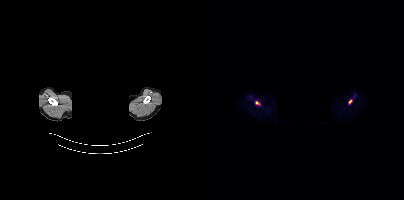
{"image_size":[404,200],"boxes_on":"pet_panel","coord_format":"x0,y0,x1,y1","partial":true,"lesion_bboxes":[],"small_foci_centers":[[350,101],[258,103]],"redaction":"head region blacked out before release","modality":"PSMA PET/CT","view":"axial","tracer":"18F-PSMA"}